Two-panel axial: CT | PSMA PET, 18F tracer. Slice position z = -492 mm. PET matrix 200×200, 4.1 mm in-plane voxel size.
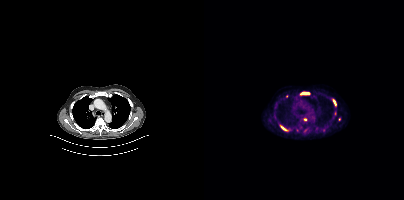
Coordinates are pixels of the whole 404×200 image, on the PET (right) panel. (showing 6 of 8 foci) PSMA-avid tumor lesion bounding boxes (x1, y1, x2, y2): x1=300 y1=92 x2=309 y2=95 | x1=280 y1=125 x2=287 y2=131 | x1=333 y1=99 x2=336 y2=105. Small PSMA-avid foci (2 to 4 PET voxels across) near (center x, center y): (304, 119) | (286, 96) | (339, 119).